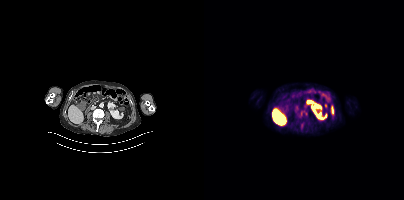
Left: CT. Right: PSMA PET, same axial level, 18F tracer. Acquired on Siemens Biograph mCT Flow 20. PET matrix 200×200, 4.1 mm in-plane voxel size. Coordinates are pixels of the whole 404×200 image, on the PET (right) panel. PSMA-avid tumor lesion bounding box (x1, y1, x2, y2): x1=331 y1=105 x2=333 y2=114.